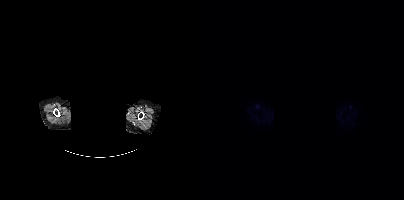
Technique: Paired axial CT (left) and PSMA PET (right), 18F-PSMA tracer. acquired on Siemens Biograph mCT Flow 20. slice position z = -866 mm. PET matrix 200×200, 4.1 mm in-plane voxel size.
Note: De-identified by setting a box covering the face to black before release.
Findings: Negative for PSMA-avid disease on this slice.